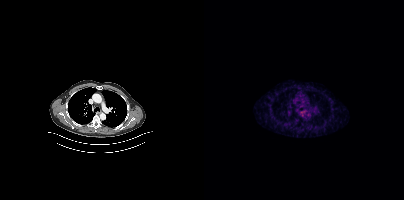
No tumor lesions annotated on this slice. Paired axial CT (left) and PSMA PET (right), 68Ga tracer. Acquired on Siemens Biograph mCT Flow 20. Slice position z = -1004 mm. PET matrix 200×200, 4.1 mm in-plane voxel size.